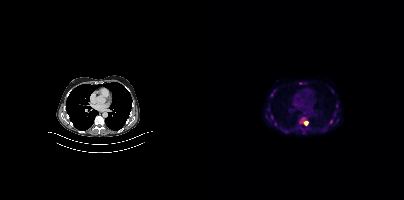
Paired axial CT (left) and PSMA PET (right), 18F tracer. Acquired on Siemens Biograph mCT Flow 20. PET matrix 200×200, 4.1 mm in-plane voxel size. Coordinates are pixels of the whole 404×200 image, on the PET (right) panel. (showing 8 of 9 foci) PSMA-avid tumor lesion bounding boxes (x0,y0,x1,y1): [303,121,308,125], [299,82,306,84]. Small PSMA-avid foci (2 to 4 PET voxels across) near (center x, center y): (272, 94), (334, 114), (336, 106), (274, 90), (268, 108), (336, 121).